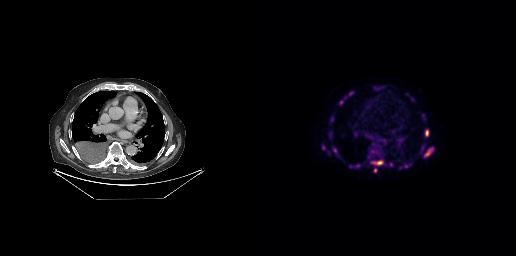
Findings: Coordinates are pixels of the whole 516×256 image, on the PET (right) panel. (showing 8 of 9 foci) PSMA-avid tumor lesion bounding boxes (x1, y1, x2, y2): x1=371 y1=160 x2=383 y2=165 / x1=425 y1=149 x2=431 y2=156 / x1=425 y1=129 x2=428 y2=136 / x1=333 y1=148 x2=336 y2=152. Small PSMA-avid foci (2 to 4 PET voxels across) near (center x, center y): (323, 147) / (375, 170) / (406, 166) / (341, 102).
- Left: CT. Right: PSMA PET, same axial level, [18F]PSMA-1007 tracer
- slice 207 of 299